Two-panel axial: CT | PSMA PET, 18F-PSMA tracer. Slice position z = -416 mm. PET matrix 200×200, 4.1 mm in-plane voxel size.
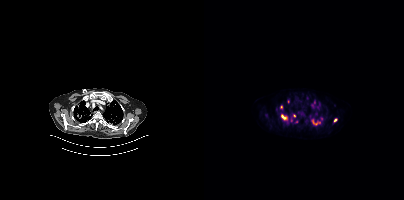
Coordinates are pixels of the whole 404×200 image, on the PET (right) panel. (showing 7 of 10 foci) PSMA-avid tumor lesion bounding boxes (x1, y1, x2, y2): x1=312 y1=119 x2=321 y2=125 / x1=281 y1=115 x2=286 y2=120 / x1=290 y1=115 x2=295 y2=122. Small PSMA-avid foci (2 to 4 PET voxels across) near (center x, center y): (281, 106) / (335, 120) / (288, 101) / (296, 122).